Two-panel axial: CT | PSMA PET, 18F-PSMA tracer.
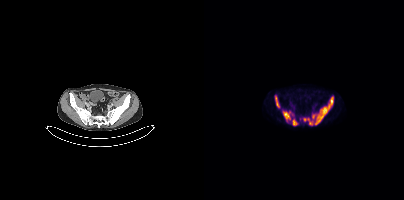
Coordinates are pixels of the whole 404×200 image, on the PET (right) panel. PSMA-avid tumor lesion bounding boxes (x1, y1, x2, y2): x1=303 y1=96 x2=333 y2=125 / x1=282 y1=111 x2=293 y2=121 / x1=275 y1=95 x2=279 y2=107 / x1=292 y1=119 x2=297 y2=125.